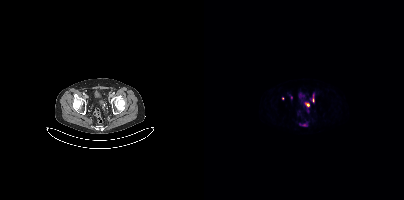
Coordinates are pixels of the whole 404×200 image, on the PET (right) panel. (showing 5 of 6 foci) PSMA-avid tumor lesion bounding boxes (x1, y1, x2, y2): x1=300 y1=124 x2=307 y2=126; x1=312 y1=98 x2=314 y2=102. Small PSMA-avid foci (2 to 4 PET voxels across) near (center x, center y): (308, 105); (291, 97); (282, 98). Two-panel axial: CT | PSMA PET, 68Ga tracer. Acquired on Siemens Biograph mCT Flow 20. PET matrix 200×200, 4.1 mm in-plane voxel size.